Paired axial CT (left) and PSMA PET (right), 18F-PSMA tracer. Slice 258 of 462. PET matrix 200×200, 4.1 mm in-plane voxel size.
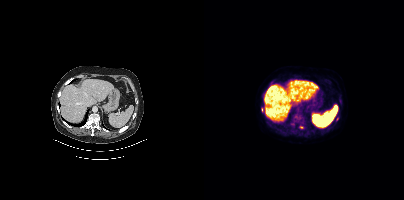
Coordinates are pixels of the whole 404×200 image, on the PET (right) panel. (showing 1 of 3 foci) Small PSMA-avid focus (2 to 4 PET voxels across) near (center x, center y): (301, 127).